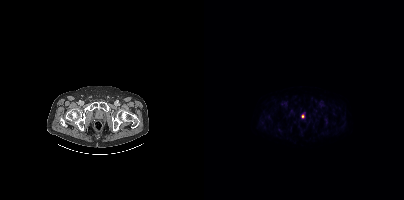
No tumor lesions annotated on this slice. Two-panel axial: CT | PSMA PET, [18F]PSMA-1007 tracer. Acquired on Siemens Biograph mCT Flow 20. Slice 39 of 423.